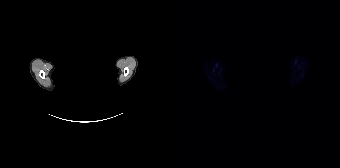
A rectangular block over the head has been blanked out for de-identification.
Negative for PSMA-avid disease on this slice.